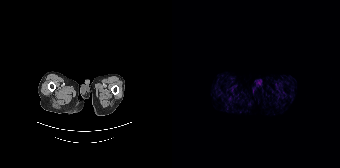
Paired axial CT (left) and PSMA PET (right), [68Ga]Ga-PSMA-11 tracer. Slice 5 of 165. Negative for PSMA-avid disease on this slice.